Technique: Left: CT. Right: PSMA PET, same axial level, 18F tracer. slice position z = 166 mm.
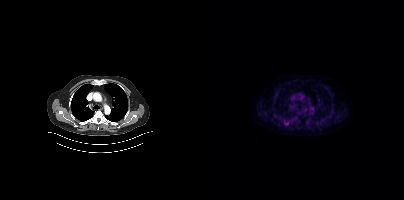
Findings: Coordinates are pixels of the whole 404×200 image, on the PET (right) panel. PSMA-avid tumor lesion bounding box (x0, y0)-(x1, y1): (284, 121)-(286, 125). Small PSMA-avid focus (2 to 4 PET voxels across) near (center x, center y): (295, 106).